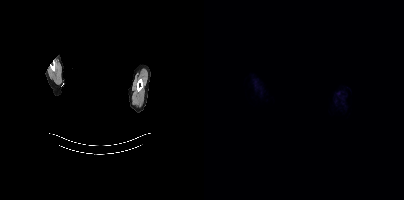
No tumor lesions annotated on this slice. Privacy masking over the head, with the pixels inside a rectangle set to black. Left: CT. Right: PSMA PET, same axial level, 18F-PSMA tracer. PET matrix 200×200, 4.1 mm in-plane voxel size.